- Paired axial CT (left) and PSMA PET (right), 18F tracer
- PET matrix 200×200, 4.1 mm in-plane voxel size
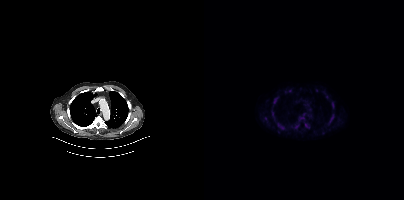
Findings: Coordinates are pixels of the whole 404×200 image, on the PET (right) panel. (showing 10 of 13 foci) PSMA-avid tumor lesion bounding boxes (x0,y0,x1,y1): [278,123,284,129] [329,114,333,123] [273,98,277,103] [332,103,334,108] [299,117,304,119] [305,124,309,127]. Small PSMA-avid foci (2 to 4 PET voxels across) near (center x, center y): (272, 113) (297, 126) (289, 90) (265, 118).